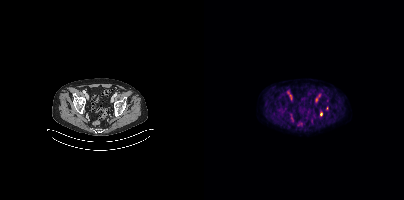
Paired axial CT (left) and PSMA PET (right), 18F tracer. Acquired on Siemens Biograph mCT Flow 20. PET matrix 200×200, 4.1 mm in-plane voxel size. Coordinates are pixels of the whole 404×200 image, on the PET (right) panel. (showing 1 of 3 foci) Small PSMA-avid focus (2 to 4 PET voxels across) near (center x, center y): (321, 114).